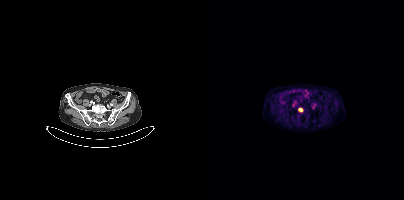
Coordinates are pixels of the whole 404×200 image, on the PET (right) panel. PSMA-avid tumor lesion bounding boxes:
| # | x0 | y0 | x1 | y1 |
|---|---|---|---|---|
| 1 | 298 | 108 | 302 | 111 |
Two-panel axial: CT | PSMA PET, 18F tracer. Slice 110 of 401.